modality: PSMA PET/CT | tracer: 18F-PSMA | view: axial | PET matrix: 256×256
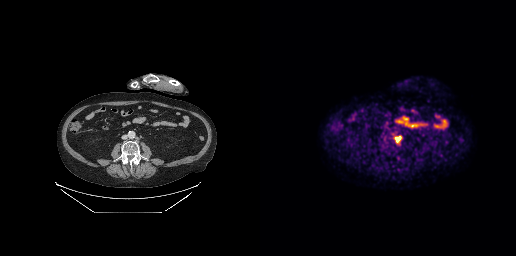
Coordinates are pixels of the whole 516×256 image, on the PET (right) panel. PSMA-avid tumor lesion bounding box (x0, y0)-(x1, y1): (395, 136)-(401, 142).